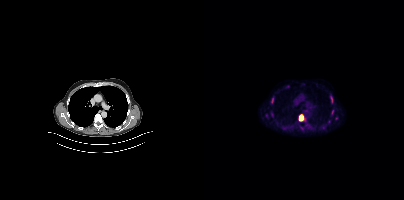
Coordinates are pixels of the whole 404×200 image, on the PET (right) panel. PSMA-avid tumor lesion bounding boxes (x1, y1, x2, y2): x1=299 y1=114 x2=303 y2=121; x1=331 y1=99 x2=333 y2=103; x1=331 y1=110 x2=334 y2=115. Small PSMA-avid foci (2 to 4 PET voxels across) near (center x, center y): (336, 118); (329, 121); (272, 114); (323, 127); (272, 102); (266, 115).